Technique: Left: CT. Right: PSMA PET, same axial level, [18F]PSMA-1007 tracer. slice position z = -766 mm.
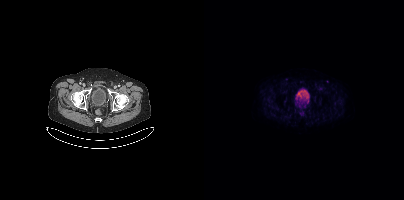
Findings: This slice has no annotated PSMA-avid lesion.